modality: PSMA PET/CT | tracer: 18F-PSMA | view: axial
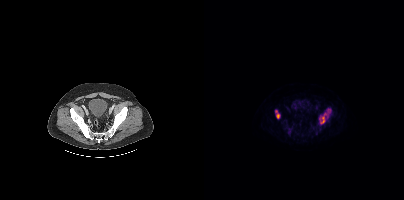
Coordinates are pixels of the whole 404×200 image, on the PET (right) panel. PSMA-avid tumor lesion bounding boxes (x0,y0,x1,y1): [319,109,330,124]; [275,110,280,118].